- Two-panel axial: CT | PSMA PET, 18F-PSMA tracer
- slice 76 of 411
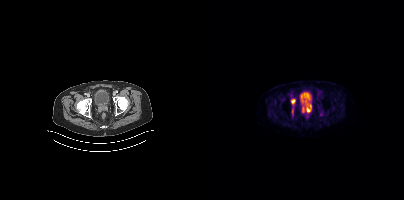
Findings: Coordinates are pixels of the whole 404×200 image, on the PET (right) panel. (showing 2 of 3 foci) PSMA-avid tumor lesion bounding boxes (x0,y0,x1,y1): [302,104,311,112], [291,99,295,104].